- Two-panel axial: CT | PSMA PET, [68Ga]Ga-PSMA-11 tracer
- PET matrix 256×256, 2.7 mm in-plane voxel size
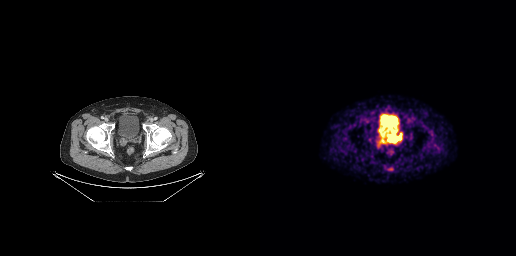
Findings: Coordinates are pixels of the whole 516×256 image, on the PET (right) panel. PSMA-avid tumor lesion bounding boxes (x0, y0)-(x1, y1): (387, 133)-(401, 142) / (379, 141)-(383, 145). Small PSMA-avid focus (2 to 4 PET voxels across) near (center x, center y): (383, 137).